Paired axial CT (left) and PSMA PET (right), 18F-PSMA tracer. Acquired on GE Discovery 690. Slice 215 of 263.
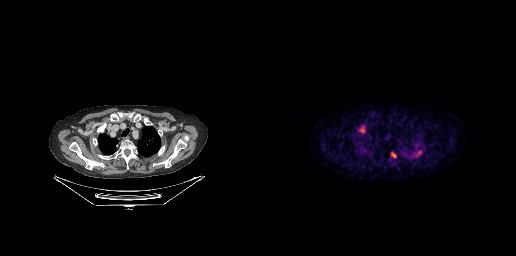
Coordinates are pixels of the whole 516×256 image, on the PET (right) panel. PSMA-avid tumor lesion bounding boxes:
| # | x0 | y0 | x1 | y1 |
|---|---|---|---|---|
| 1 | 358 | 125 | 365 | 133 |
| 2 | 414 | 150 | 421 | 157 |
| 3 | 391 | 152 | 396 | 158 |
Small PSMA-avid focus (2 to 4 PET voxels across) near (center x, center y): (411, 156).